Paired axial CT (left) and PSMA PET (right), [18F]PSMA-1007 tracer. Acquired on Siemens Biograph mCT Flow 20. PET matrix 200×200, 4.1 mm in-plane voxel size.
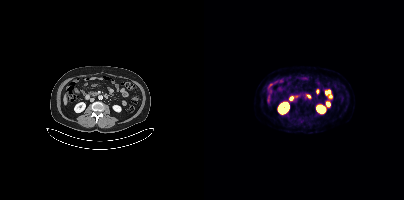
Negative for PSMA-avid disease on this slice.